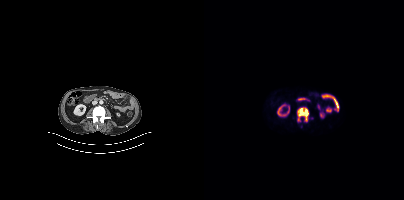
Coordinates are pixels of the whole 404×200 image, on the PET (right) panel. PSMA-avid tumor lesion bounding box (x1, y1, x2, y2): x1=297 y1=107 x2=308 y2=121. Left: CT. Right: PSMA PET, same axial level, 18F-PSMA tracer. Acquired on Siemens Biograph mCT Flow 20. PET matrix 200×200, 4.1 mm in-plane voxel size.